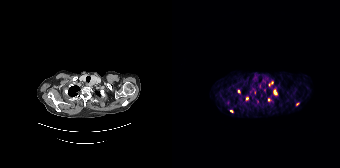
Findings: Coordinates are pixels of the whole 340×168 image, on the PET (right) panel. PSMA-avid tumor lesion bounding boxes (x0, y0)-(x1, y1): (274, 90)-(277, 94) | (268, 82)-(273, 85). Small PSMA-avid foci (2 to 4 PET voxels across) near (center x, center y): (254, 92) | (257, 101) | (297, 104) | (231, 111) | (238, 91) | (247, 98) | (268, 99).
- Paired axial CT (left) and PSMA PET (right), [68Ga]Ga-PSMA-11 tracer
- slice position z = -1022 mm
- PET matrix 168×168, 4.1 mm in-plane voxel size